Technique: Left: CT. Right: PSMA PET, same axial level, 18F-PSMA tracer. slice position z = -1656 mm.
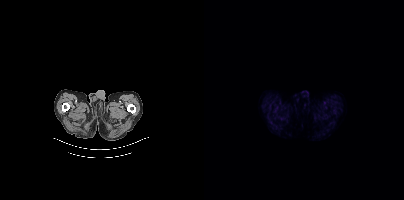
Findings: No tumor lesions annotated on this slice.